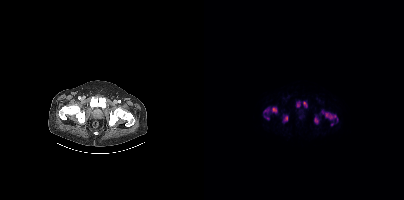
Coordinates are pixels of the whole 404×200 image, on the PET (right) panel. PSMA-avid tumor lesion bounding boxes:
| # | x0 | y0 | x1 | y1 |
|---|---|---|---|---|
| 1 | 321 | 110 | 338 | 121 |
| 2 | 263 | 107 | 277 | 113 |
| 3 | 296 | 100 | 307 | 107 |
| 4 | 314 | 116 | 318 | 123 |
| 5 | 283 | 115 | 288 | 121 |
| 6 | 264 | 115 | 269 | 119 |
Small PSMA-avid focus (2 to 4 PET voxels across) near (center x, center y): (332, 124).
Two-panel axial: CT | PSMA PET, 18F tracer. Slice 63 of 423. PET matrix 200×200, 4.1 mm in-plane voxel size.